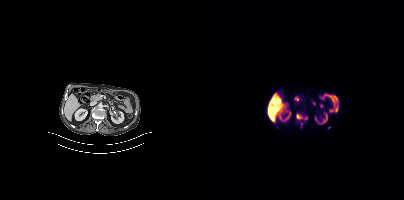
{"modality":"PSMA PET/CT","view":"axial","tracer":"[18F]PSMA-1007","image_size":[404,200],"boxes_on":"pet_panel","coord_format":"x0,y0,x1,y1","partial":true,"lesion_bboxes":[[297,114,301,118]],"small_foci_centers":[[329,127]]}